Technique: Paired axial CT (left) and PSMA PET (right), 18F-PSMA tracer. acquired on Siemens Biograph mCT Flow 20. slice position z = -910 mm. PET matrix 200×200, 4.1 mm in-plane voxel size.
Note: A rectangle over the head was blacked out to remove identifiable facial features.
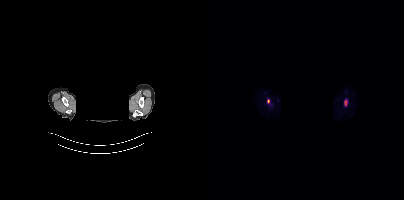
Findings: Coordinates are pixels of the whole 404×200 image, on the PET (right) panel. PSMA-avid tumor lesion bounding box (x0,y0,x1,y1): [344,100,347,105]. Small PSMA-avid focus (2 to 4 PET voxels across) near (center x, center y): (268, 101).